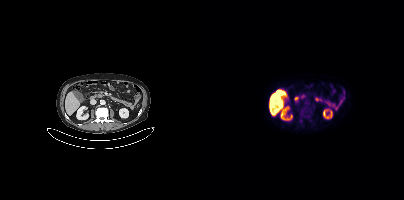
{"modality":"PSMA PET/CT","view":"axial","tracer":"[18F]PSMA-1007","image_size":[404,200],"boxes_on":"pet_panel","coord_format":"x0,y0,x1,y1","psma_avid_lesions":false}